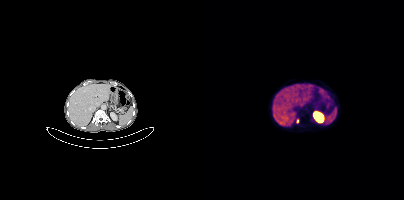
modality: PSMA PET/CT | tracer: [68Ga]Ga-PSMA-11 | view: axial
Coordinates are pixels of the whole 404×200 image, on the PET (right) panel. PSMA-avid tumor lesion bounding box (x0,y0,x1,y1): [296,119,298,123].